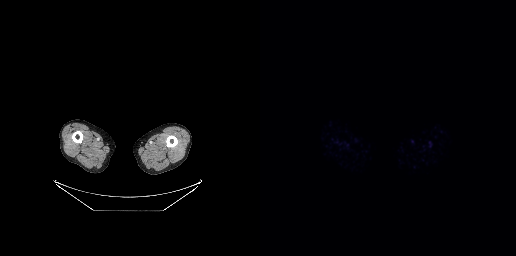
modality: PSMA PET/CT | tracer: 68Ga-PSMA | view: axial | PET matrix: 256×256
No tumor lesions annotated on this slice.